- Paired axial CT (left) and PSMA PET (right), 18F-PSMA tracer
- slice position z = -1221 mm
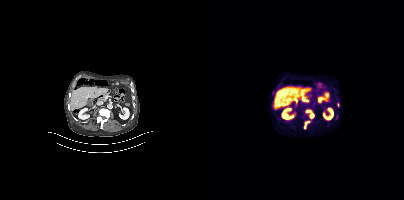
Findings: Coordinates are pixels of the whole 404×200 image, on the PET (right) panel. PSMA-avid tumor lesion bounding boxes (x0,y0,x1,y1): [305,109,314,118]; [304,120,310,129]. Small PSMA-avid focus (2 to 4 PET voxels across) near (center x, center y): (338, 104).